Technique: Left: CT. Right: PSMA PET, same axial level, 68Ga tracer. PET matrix 256×256, 2.7 mm in-plane voxel size.
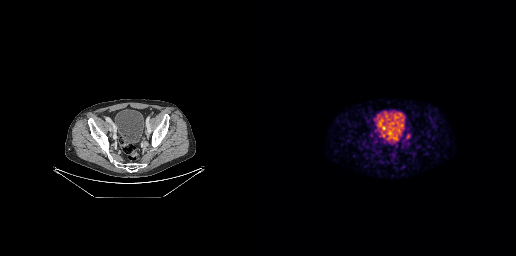
Findings: Coordinates are pixels of the whole 516×256 image, on the PET (right) panel. PSMA-avid tumor lesion bounding box (x0,y0,x1,y1): [406,134,410,139].